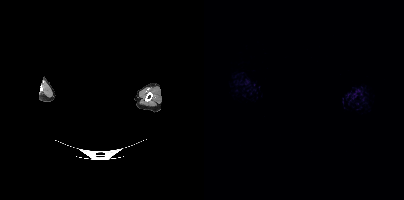
{"modality":"PSMA PET/CT","view":"axial","tracer":"18F","image_size":[404,200],"boxes_on":"pet_panel","coord_format":"x0,y0,x1,y1","psma_avid_lesions":false,"deidentification":"facial region redacted"}